modality: PSMA PET/CT | tracer: 18F | view: axial | PET matrix: 200×200
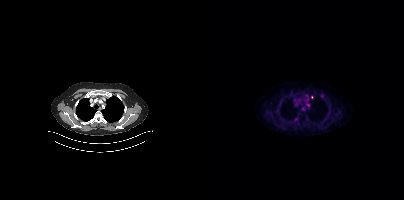
Coordinates are pixels of the whole 404×200 image, on the PET (right) panel. Small PSMA-avid focus (2 to 4 PET voxels across) near (center x, center y): (311, 97).